modality: PSMA PET/CT | tracer: 18F | view: axial | PET matrix: 200×200
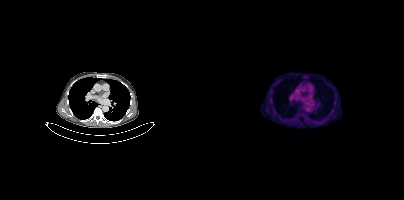
Coordinates are pixels of the whole 404×200 image, on the PET (right) panel. Small PSMA-avid focus (2 to 4 PET voxels across) near (center x, center y): (271, 99).